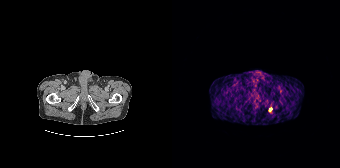
Coordinates are pixels of the whole 340×168 image, on the PET (right) panel. Small PSMA-avid focus (2 to 4 PET voxels across) near (center x, center y): (270, 109).
modality: PSMA PET/CT | tracer: 68Ga | view: axial | PET matrix: 168×168